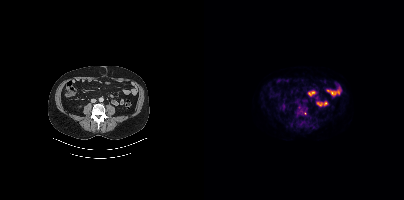
Coordinates are pixels of the whole 404×200 image, on the PET (right) panel. PSMA-avid tumor lesion bounding boxes (x0, y0)-(x1, y1): (296, 106)-(306, 115); (299, 123)-(302, 127). Small PSMA-avid focus (2 to 4 PET voxels across) near (center x, center y): (307, 116).